Technique: Paired axial CT (left) and PSMA PET (right), 18F tracer. slice position z = -1238 mm.
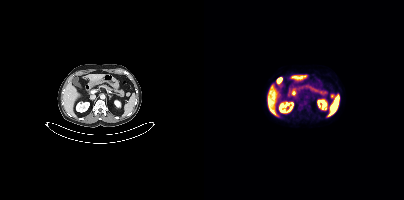
Findings: Coordinates are pixels of the whole 404×200 image, on the PET (right) panel. PSMA-avid tumor lesion bounding box (x1, y1, x2, y2): x1=331 y1=94 x2=334 y2=98.